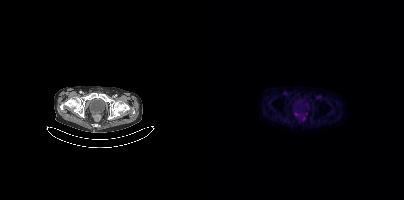
Technique: Left: CT. Right: PSMA PET, same axial level, 18F-PSMA tracer. acquired on Siemens Biograph mCT Flow 20. PET matrix 200×200, 4.1 mm in-plane voxel size.
Findings: Coordinates are pixels of the whole 404×200 image, on the PET (right) panel. Small PSMA-avid focus (2 to 4 PET voxels across) near (center x, center y): (295, 113).